Paired axial CT (left) and PSMA PET (right), 18F tracer.
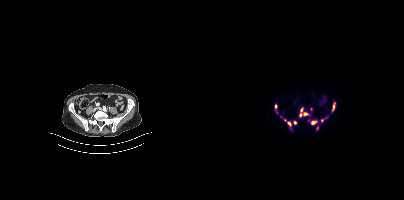
Coordinates are pixels of the whole 404×200 image, on the PET (right) panel. PSMA-avid tumor lesion bounding boxes (partial; 1 more focus not listed):
| # | x0 | y0 | x1 | y1 |
|---|---|---|---|---|
| 1 | 311 | 121 | 316 | 124 |
| 2 | 332 | 103 | 335 | 110 |
| 3 | 287 | 122 | 291 | 126 |
Small PSMA-avid foci (2 to 4 PET voxels across) near (center x, center y): (305, 113); (275, 106); (301, 109); (281, 116); (295, 122); (322, 120); (300, 115); (284, 119).